modality: PSMA PET/CT | tracer: 18F-PSMA | view: axial | PET matrix: 256×256
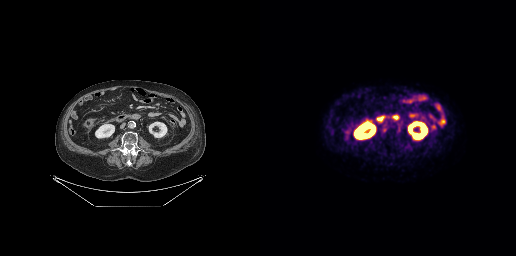
Coordinates are pixels of the whole 516×256 image, on the PET (right) panel. PSMA-avid tumor lesion bounding box (x0,y0,x1,y1): [380,124,388,133].